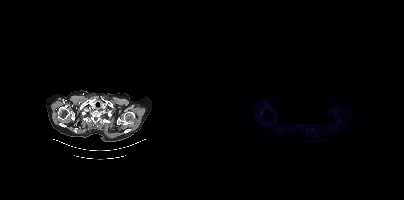
Left: CT. Right: PSMA PET, same axial level, [18F]PSMA-1007 tracer. Acquired on Siemens Biograph mCT Flow 20. Slice 315 of 377. PET matrix 200×200, 4.1 mm in-plane voxel size. A block of pixels was blacked out before release to protect privacy. Coordinates are pixels of the whole 404×200 image, on the PET (right) panel. Small PSMA-avid focus (2 to 4 PET voxels across) near (center x, center y): (261, 111).